A rectangle over the head was blacked out to remove identifiable facial features.
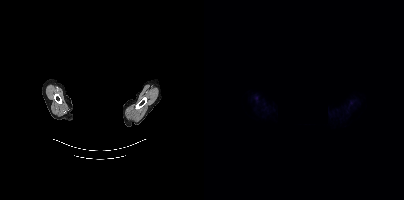
No tumor lesions annotated on this slice.